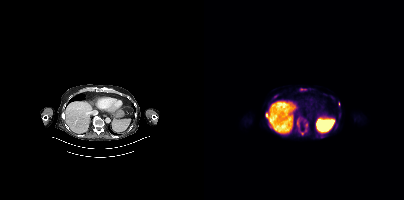
- Left: CT. Right: PSMA PET, same axial level, 18F tracer
- slice position z = -1066 mm
Findings: Coordinates are pixels of the whole 404×200 image, on the PET (right) panel. PSMA-avid tumor lesion bounding boxes (x0,y0,x1,y1): [296,127,307,135], [297,117,302,124], [266,114,269,119], [300,88,306,90], [273,95,277,98], [320,135,324,137]. Small PSMA-avid foci (2 to 4 PET voxels across) near (center x, center y): (306, 124), (338, 103), (304, 121), (336, 125), (332, 97).